Two-panel axial: CT | PSMA PET, [18F]PSMA-1007 tracer.
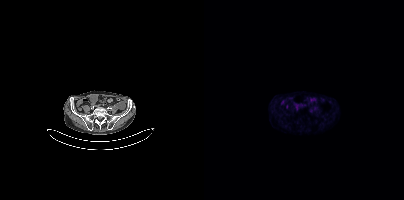
This slice has no annotated PSMA-avid lesion.